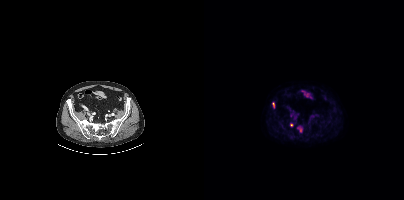
Findings: Coordinates are pixels of the whole 404×200 image, on the PET (right) panel. PSMA-avid tumor lesion bounding boxes (x1, y1, x2, y2): x1=298 y1=127 x2=301 y2=132; x1=272 y1=102 x2=274 y2=107. Small PSMA-avid focus (2 to 4 PET voxels across) near (center x, center y): (291, 125).
Technique: Paired axial CT (left) and PSMA PET (right), [18F]PSMA-1007 tracer.